Technique: Left: CT. Right: PSMA PET, same axial level, [18F]PSMA-1007 tracer. PET matrix 200×200, 4.1 mm in-plane voxel size.
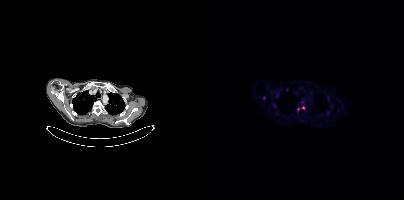
Findings: Coordinates are pixels of the whole 404×200 image, on the PET (right) panel. (showing 5 of 8 foci) PSMA-avid tumor lesion bounding box (x0,y0,x1,y1): [276,93,278,97]. Small PSMA-avid foci (2 to 4 PET voxels across) near (center x, center y): (302, 107); (328, 96); (274, 105); (298, 109).